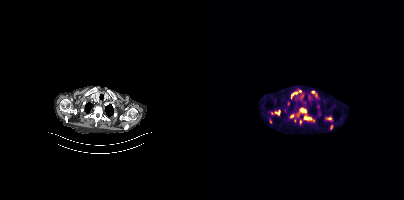
Coordinates are pixels of the whole 404×200 image, on the PET (right) panel. (showing 9 of 11 foci) PSMA-avid tumor lesion bounding boxes (x0, y0)-(x1, y1): (296, 107)-(314, 121) / (271, 111)-(279, 115) / (269, 118)-(272, 123) / (290, 114)-(294, 118) / (292, 92)-(296, 95) / (300, 120)-(301, 124). Small PSMA-avid foci (2 to 4 PET voxels across) near (center x, center y): (313, 92) / (294, 120) / (288, 102).